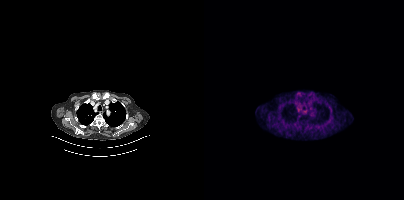
modality: PSMA PET/CT | tracer: 68Ga | view: axial
No PSMA-avid tumor lesions on this slice.